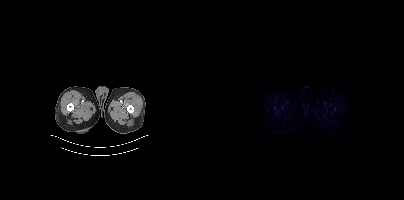
No tumor lesions annotated on this slice.